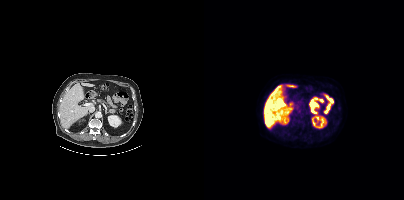
Left: CT. Right: PSMA PET, same axial level, 18F tracer. PET matrix 200×200, 4.1 mm in-plane voxel size. This slice has no annotated PSMA-avid lesion.